Left: CT. Right: PSMA PET, same axial level, 68Ga-PSMA tracer. PET matrix 168×168, 4.1 mm in-plane voxel size.
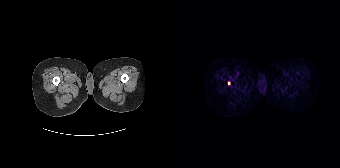
Coordinates are pixels of the whole 340×168 image, on the PET (right) panel. Small PSMA-avid focus (2 to 4 PET voxels across) near (center x, center y): (229, 83).